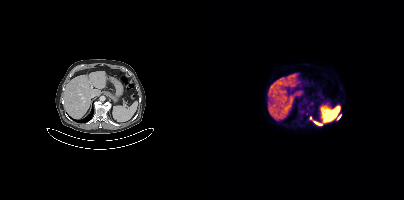
Coordinates are pixels of the whole 404×200 image, on the PET (right) panel. (showing 2 of 3 foci) PSMA-avid tumor lesion bounding box (x0,y0,x1,y1): [337,115,341,119]. Small PSMA-avid focus (2 to 4 PET voxels across) near (center x, center y): (317, 123).
modality: PSMA PET/CT | tracer: 18F | view: axial